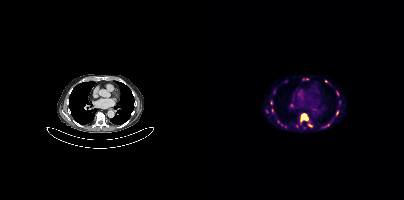
Findings: Coordinates are pixels of the whole 404×200 image, on the PET (right) panel. (showing 5 of 9 foci) PSMA-avid tumor lesion bounding boxes (x0, y0)-(x1, y1): (300, 113)-(308, 121); (308, 123)-(312, 127). Small PSMA-avid foci (2 to 4 PET voxels across) near (center x, center y): (271, 102); (337, 112); (325, 81).
- Paired axial CT (left) and PSMA PET (right), 18F-PSMA tracer
- acquired on Siemens Biograph mCT Flow 20